- Paired axial CT (left) and PSMA PET (right), 18F-PSMA tracer
- PET matrix 200×200, 4.1 mm in-plane voxel size
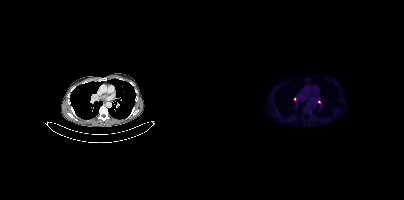
Findings: Coordinates are pixels of the whole 404×200 image, on the PET (right) panel. Small PSMA-avid foci (2 to 4 PET voxels across) near (center x, center y): (310, 117) (319, 101) (294, 98) (293, 116).